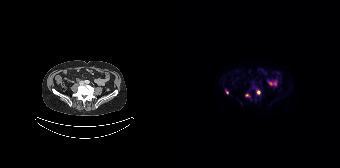
Technique: Left: CT. Right: PSMA PET, same axial level, 18F-PSMA tracer. slice position z = -1112 mm. PET matrix 168×168, 4.1 mm in-plane voxel size.
Findings: Coordinates are pixels of the whole 340×168 image, on the PET (right) panel. PSMA-avid tumor lesion bounding boxes (x0,y0,x1,y1): [257,90,260,94], [245,94,249,96]. Small PSMA-avid focus (2 to 4 PET voxels across) near (center x, center y): (227, 92).